Paired axial CT (left) and PSMA PET (right), 18F-PSMA tracer. PET matrix 200×200, 4.1 mm in-plane voxel size.
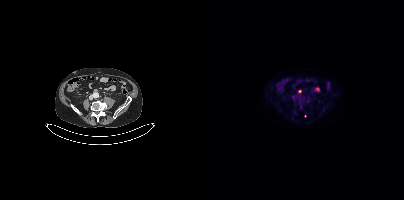
Negative for PSMA-avid disease on this slice.